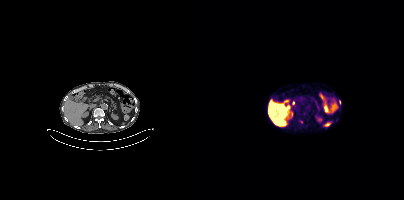
Coordinates are pixels of the whole 404×200 image, on the PET (right) panel. Small PSMA-avid foci (2 to 4 PET voxels across) near (center x, center y): (301, 121); (339, 102). Paired axial CT (left) and PSMA PET (right), [18F]PSMA-1007 tracer. Slice 197 of 385. PET matrix 200×200, 4.1 mm in-plane voxel size.